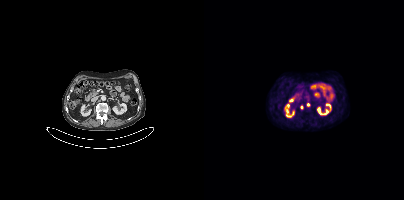
modality: PSMA PET/CT | tracer: [18F]PSMA-1007 | view: axial
Coordinates are pixels of the whole 404×200 image, on the PET (right) panel. (showing 1 of 2 foci) Small PSMA-avid focus (2 to 4 PET voxels across) near (center x, center y): (301, 107).